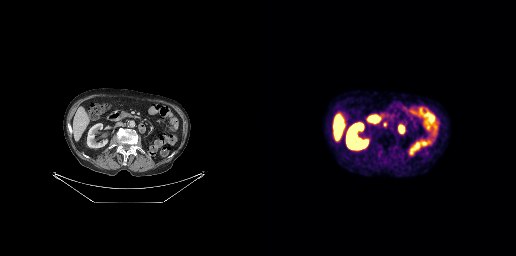
Coordinates are pixels of the whole 516×256 image, on the PET (right) panel. Small PSMA-avid focus (2 to 4 PET voxels across) near (center x, center y): (384, 124). Paired axial CT (left) and PSMA PET (right), [18F]PSMA-1007 tracer. Acquired on GE Discovery 690. PET matrix 256×256, 2.7 mm in-plane voxel size.